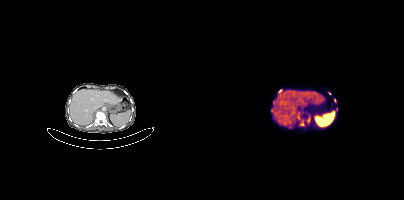
Technique: Paired axial CT (left) and PSMA PET (right), 68Ga tracer. acquired on Siemens Biograph mCT Flow 20.
Findings: Coordinates are pixels of the whole 404×200 image, on the PET (right) panel. (showing 8 of 9 foci) PSMA-avid tumor lesion bounding boxes (x1, y1, x2, y2): x1=308 y1=114 x2=310 y2=121 | x1=300 y1=121 x2=304 y2=126 | x1=271 y1=107 x2=273 y2=112 | x1=278 y1=89 x2=282 y2=92. Small PSMA-avid foci (2 to 4 PET voxels across) near (center x, center y): (336, 109) | (334, 100) | (329, 93) | (298, 118).